Two-panel axial: CT | PSMA PET, 18F-PSMA tracer. Acquired on Siemens Biograph mCT Flow 20. Slice position z = -1184 mm. PET matrix 200×200, 4.1 mm in-plane voxel size.
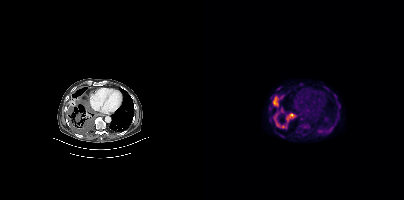
Coordinates are pixels of the whole 404×200 image, on the PET (right) panel. (showing 5 of 6 foci) PSMA-avid tumor lesion bounding boxes (x0, y0)-(x1, y1): (272, 96)-(280, 106); (273, 117)-(284, 128); (286, 114)-(294, 121); (301, 124)-(308, 128). Small PSMA-avid focus (2 to 4 PET voxels across) near (center x, center y): (282, 110).